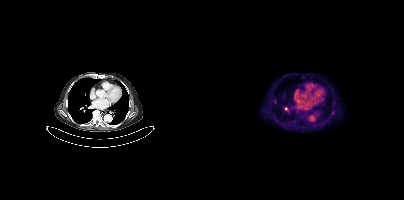
Left: CT. Right: PSMA PET, same axial level, [18F]PSMA-1007 tracer. Slice position z = -1244 mm. Coordinates are pixels of the whole 404×200 image, on the PET (right) panel. Small PSMA-avid foci (2 to 4 PET voxels across) near (center x, center y): (274, 102), (285, 108), (332, 112).